Two-panel axial: CT | PSMA PET, 18F-PSMA tracer. Slice position z = -744 mm.
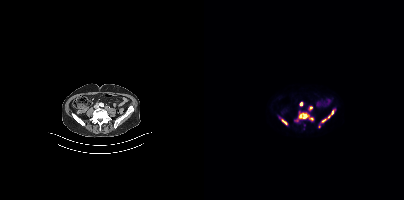
Coordinates are pixels of the whole 404×200 image, on the PET (right) panel. PSMA-avid tumor lesion bounding boxes:
| # | x0 | y0 | x1 | y1 |
|---|---|---|---|---|
| 1 | 299 | 113 | 307 | 118 |
| 2 | 321 | 110 | 333 | 122 |
| 3 | 282 | 119 | 287 | 124 |
Small PSMA-avid foci (2 to 4 PET voxels across) near (center x, center y): (301, 103); (311, 108); (311, 118); (319, 126).